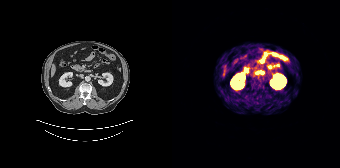
- Two-panel axial: CT | PSMA PET, 68Ga-PSMA tracer
- slice position z = -1008 mm
Findings: Negative for PSMA-avid disease on this slice.